Left: CT. Right: PSMA PET, same axial level, [68Ga]Ga-PSMA-11 tracer. Slice 262 of 373.
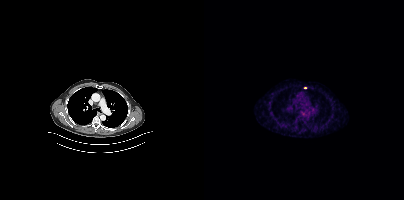
Coordinates are pixels of the whole 404×200 image, on the PET (right) panel. Small PSMA-avid focus (2 to 4 PET voxels across) near (center x, center y): (305, 87).